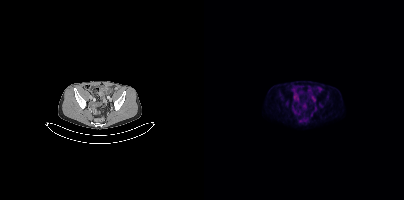
This slice has no annotated PSMA-avid lesion.